Two-panel axial: CT | PSMA PET, [18F]PSMA-1007 tracer.
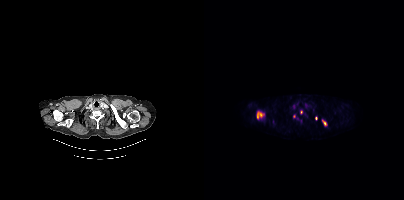
Coordinates are pixels of the whole 404×200 image, on the PET (right) panel. PSMA-avid tumor lesion bounding boxes (partial; 2 more foci not listed):
| # | x0 | y0 | x1 | y1 |
|---|---|---|---|---|
| 1 | 256 | 110 | 264 | 119 |
| 2 | 322 | 120 | 326 | 125 |
Small PSMA-avid focus (2 to 4 PET voxels across) near (center x, center y): (294, 116).